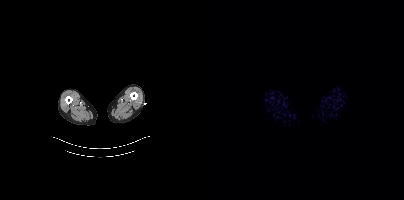
Negative for PSMA-avid disease on this slice.